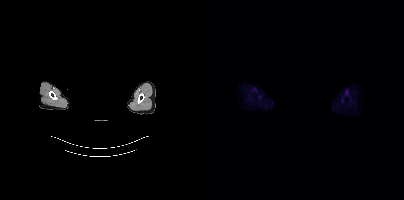
Technique: Paired axial CT (left) and PSMA PET (right), [18F]PSMA-1007 tracer.
Note: A rectangular block over the head has been blanked out for de-identification.
Findings: No tumor lesions annotated on this slice.